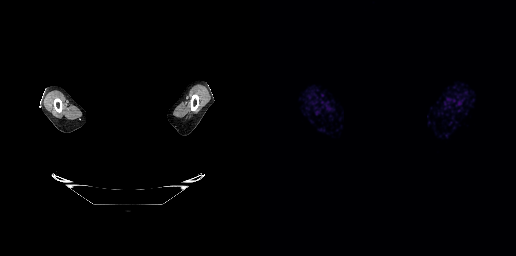
Facial anatomy redacted by setting a rectangular region of the head to black. Two-panel axial: CT | PSMA PET, 68Ga-PSMA tracer. Negative for PSMA-avid disease on this slice.